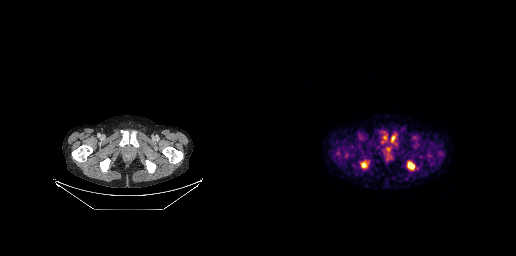
modality: PSMA PET/CT | tracer: 18F | view: axial | PET matrix: 256×256
Coordinates are pixels of the whole 516×256 image, on the PET (right) panel. PSMA-avid tumor lesion bounding boxes (x0,y0,x1,y1): [361,161,368,168]; [386,147,391,152]; [390,135,394,141]; [409,163,413,167]; [386,134,387,140].